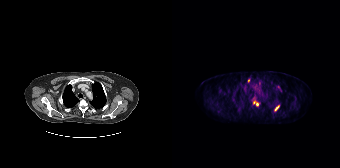
Coordinates are pixels of the whole 340×168 image, on the PET (right) panel. PSMA-avid tumor lesion bounding boxes (x1, y1, x2, y2): x1=253 y1=100 x2=258 y2=105 | x1=275 y1=105 x2=279 y2=110. Small PSMA-avid foci (2 to 4 PET voxels across) near (center x, center y): (280, 90) | (248, 80). Two-panel axial: CT | PSMA PET, [18F]PSMA-1007 tracer. Slice 152 of 195. PET matrix 168×168, 4.1 mm in-plane voxel size.